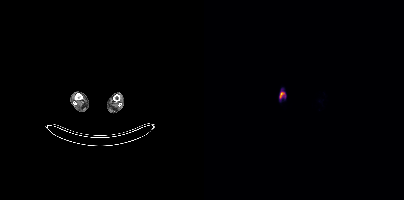
{"image_size":[404,200],"boxes_on":"pet_panel","coord_format":"x0,y0,x1,y1","lesion_bboxes":[[279,92,285,98]],"modality":"PSMA PET/CT","view":"axial","tracer":"18F"}